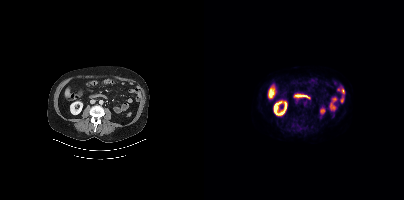
This slice has no annotated PSMA-avid lesion. Two-panel axial: CT | PSMA PET, 18F-PSMA tracer.